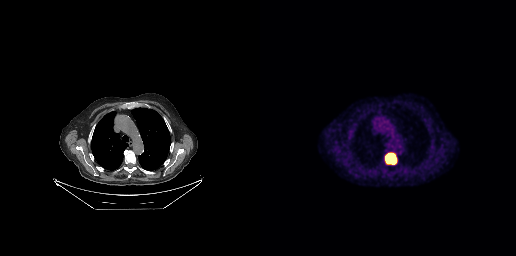
modality: PSMA PET/CT | tracer: 18F | view: axial
Coordinates are pixels of the whole 516×256 image, on the PET (right) panel. PSMA-avid tumor lesion bounding box (x1, y1, x2, y2): x1=385 y1=152 x2=397 y2=164.